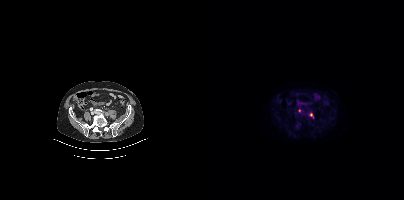
Technique: Two-panel axial: CT | PSMA PET, [18F]PSMA-1007 tracer. acquired on Siemens Biograph mCT Flow 20. slice position z = -714 mm.
Findings: Coordinates are pixels of the whole 404×200 image, on the PET (right) panel. Small PSMA-avid foci (2 to 4 PET voxels across) near (center x, center y): (310, 114) | (299, 111).